Technique: Paired axial CT (left) and PSMA PET (right), [18F]PSMA-1007 tracer. slice 79 of 299.
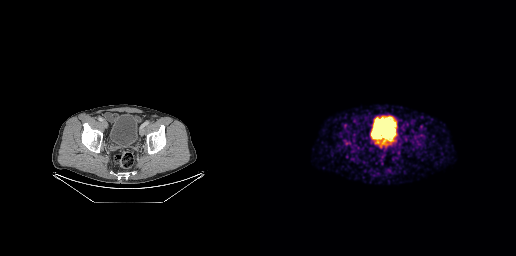
Findings: Only PSMA-avid lesion pieces thinner than 2 PET voxels on this slice (not listed).